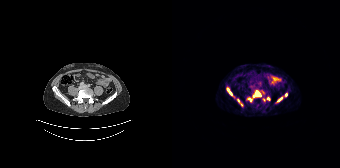
{"image_size":[340,168],"boxes_on":"pet_panel","coord_format":"x0,y0,x1,y1","lesion_bboxes":[[253,90,261,96],[227,88,234,97],[247,97,252,101],[277,96,282,101],[237,99,242,105]],"small_foci_centers":[[286,94],[268,98]],"modality":"PSMA PET/CT","view":"axial","tracer":"68Ga"}